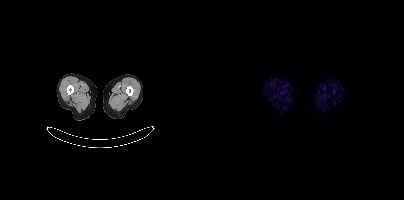
No tumor lesions annotated on this slice.
modality: PSMA PET/CT | tracer: 18F | view: axial | PET matrix: 200×200